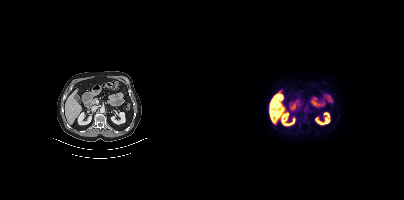
Technique: Two-panel axial: CT | PSMA PET, 18F-PSMA tracer. slice 202 of 401.
Findings: This slice has no annotated PSMA-avid lesion.